modality: PSMA PET/CT | tracer: [18F]PSMA-1007 | view: axial
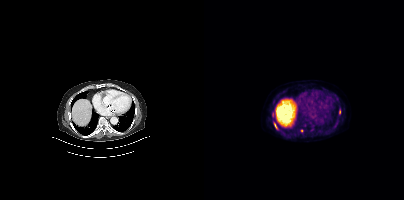
Coordinates are pixels of the whole 404×200 image, on the PET (right) panel. PSMA-avid tumor lesion bounding boxes (x0,y0,x1,y1): [272,112,274,117]; [339,109,340,113]; [274,123,276,128]. Small PSMA-avid foci (2 to 4 PET voxels across) near (center x, center y): (302, 130); (335, 126); (304, 125).